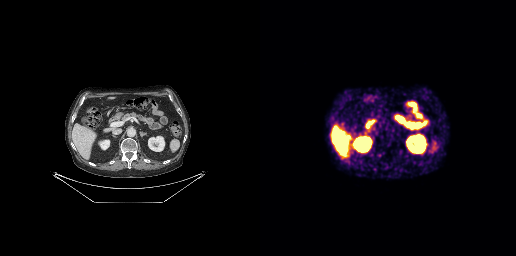
No PSMA-avid tumor lesions on this slice. Left: CT. Right: PSMA PET, same axial level, 68Ga tracer. PET matrix 256×256, 2.7 mm in-plane voxel size.